- Left: CT. Right: PSMA PET, same axial level, [18F]PSMA-1007 tracer
- slice position z = -921 mm
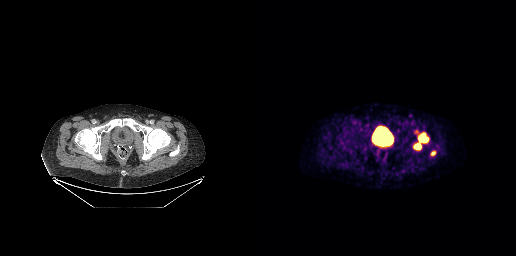
Findings: Coordinates are pixels of the whole 516×256 image, on the PET (right) panel. PSMA-avid tumor lesion bounding boxes (x0,y0,x1,y1): [413,132,428,150], [431,151,435,155].